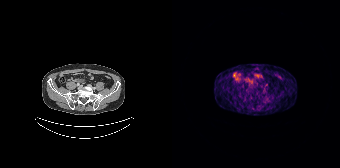
{"modality":"PSMA PET/CT","view":"axial","tracer":"[68Ga]Ga-PSMA-11","image_size":[340,168],"boxes_on":"pet_panel","coord_format":"x0,y0,x1,y1","psma_avid_lesions":false}